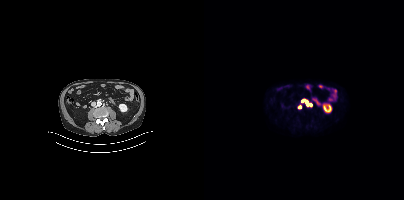
{"image_size":[404,200],"boxes_on":"pet_panel","coord_format":"x0,y0,x1,y1","lesion_bboxes":[[302,99,308,105]],"small_foci_centers":[[300,107],[310,105]],"modality":"PSMA PET/CT","view":"axial","tracer":"18F"}